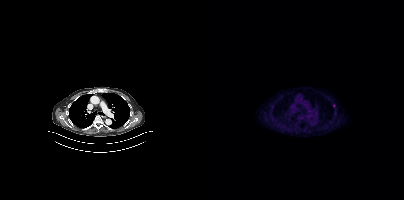
Coordinates are pixels of the whole 404×200 image, on the PET (right) panel. Small PSMA-avid focus (2 to 4 PET voxels across) near (center x, center y): (334, 105).